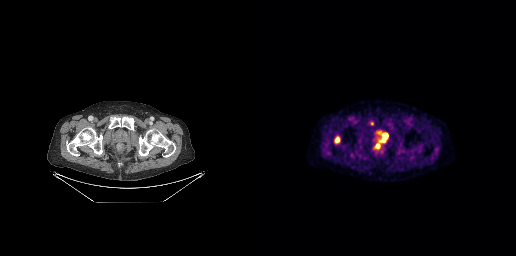
modality: PSMA PET/CT | tracer: [18F]PSMA-1007 | view: axial | PET matrix: 256×256
Coordinates are pixels of the whole 516×256 image, on the PET (right) panel. PSMA-avid tumor lesion bounding boxes (x1, y1, x2, y2): x1=335 y1=136 x2=339 y2=142 | x1=379 y1=139 x2=384 y2=142 | x1=383 y1=134 x2=387 y2=137. Small PSMA-avid foci (2 to 4 PET voxels across) near (center x, center y): (371, 123) | (378, 145).